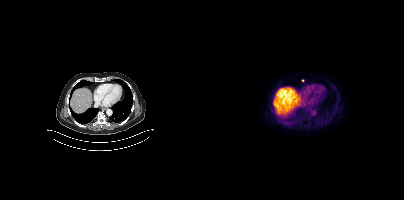
Coordinates are pixels of the whole 404×200 image, on the PET (right) panel. Small PSMA-avid focus (2 to 4 PET voxels across) near (center x, center y): (302, 80). Paired axial CT (left) and PSMA PET (right), 18F-PSMA tracer. Slice position z = -1304 mm.